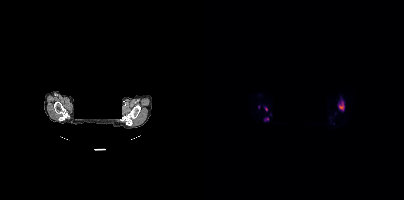
Technique: Left: CT. Right: PSMA PET, same axial level, 18F tracer. acquired on Siemens Biograph mCT Flow 20.
Note: An anonymization step blacked out a rectangle over the head in this scan.
Findings: Coordinates are pixels of the whole 404×200 image, on the PET (right) panel. (showing 3 of 4 foci) PSMA-avid tumor lesion bounding boxes (x0,y0,x1,y1): [338,99,344,111]; [264,118,268,120]. Small PSMA-avid focus (2 to 4 PET voxels across) near (center x, center y): (266, 108).